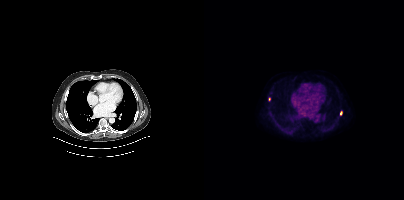
Technique: Left: CT. Right: PSMA PET, same axial level, 18F tracer. slice 298 of 442.
Findings: Coordinates are pixels of the whole 404×200 image, on the PET (right) panel. Small PSMA-avid foci (2 to 4 PET voxels across) near (center x, center y): (341, 112) / (269, 99).